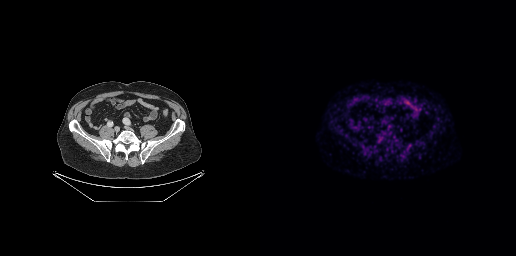
No tumor lesions annotated on this slice.